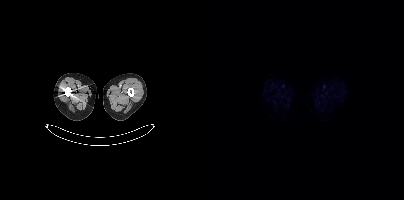
Negative for PSMA-avid disease on this slice.